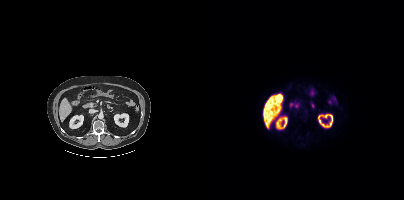
- Two-panel axial: CT | PSMA PET, 18F-PSMA tracer
Findings: No PSMA-avid tumor lesions on this slice.